Two-panel axial: CT | PSMA PET, 68Ga tracer. Slice position z = -994 mm.
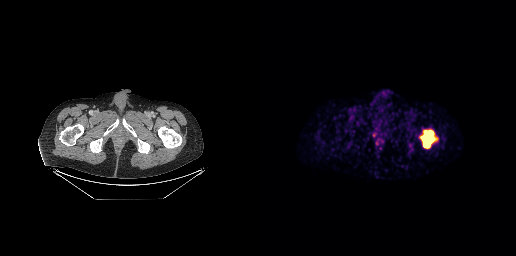
Coordinates are pixels of the whole 516×256 image, on the PET (right) panel. PSMA-avid tumor lesion bounding boxes:
| # | x0 | y0 | x1 | y1 |
|---|---|---|---|---|
| 1 | 420 | 129 | 437 | 148 |